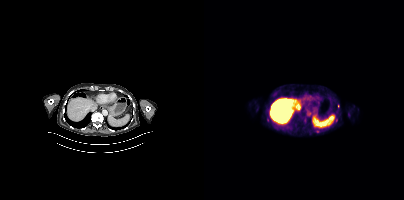
Coordinates are pixels of the whole 404×200 image, on the PET (right) panel. Small PSMA-avid foci (2 to 4 PET voxels across) near (center x, center y): (317, 131); (338, 106). Two-panel axial: CT | PSMA PET, [18F]PSMA-1007 tracer. PET matrix 200×200, 4.1 mm in-plane voxel size.